Technique: Two-panel axial: CT | PSMA PET, 68Ga tracer. slice position z = -828 mm.
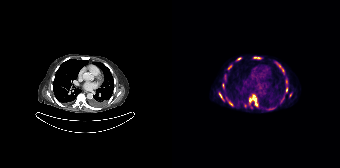
Findings: Coordinates are pixels of the whole 340×168 image, on the PET (right) panel. PSMA-avid tumor lesion bounding boxes (x0, y0)-(x1, y1): (249, 94)-(258, 106) | (275, 62)-(284, 73) | (228, 101)-(233, 106) | (219, 92)-(223, 100) | (254, 57)-(260, 58) | (237, 57)-(241, 60) | (286, 88)-(287, 92). Small PSMA-avid foci (2 to 4 PET voxels across) near (center x, center y): (245, 105) | (230, 66) | (222, 85) | (290, 95) | (226, 98).